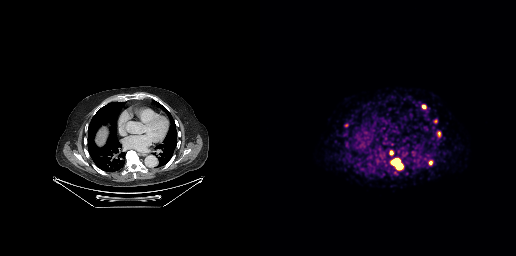
Coordinates are pixels of the whole 516×256 image, on the PET (right) panel. (showing 6 of 7 foci) PSMA-avid tumor lesion bounding boxes (x0,y0,x1,y1): [391,158,403,169], [390,150,393,154]. Small PSMA-avid foci (2 to 4 PET voxels across) near (center x, center y): (423, 106), (435, 121), (430, 163), (438, 133).